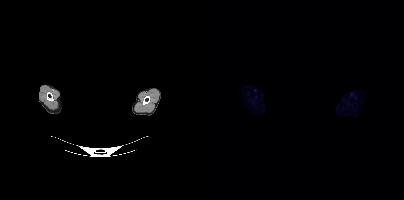
The face region was removed for patient privacy by blanking a rectangle over the head.
Negative for PSMA-avid disease on this slice.